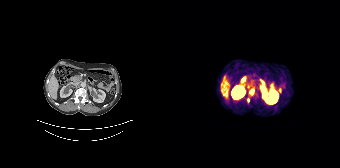
Two-panel axial: CT | PSMA PET, 68Ga tracer. Slice 105 of 195.
Coordinates are pixels of the whole 340×168 image, on the PET (right) panel. PSMA-avid tumor lesion bounding boxes:
| # | x0 | y0 | x1 | y1 |
|---|---|---|---|---|
| 1 | 249 | 89 | 253 | 94 |
| 2 | 247 | 98 | 249 | 102 |